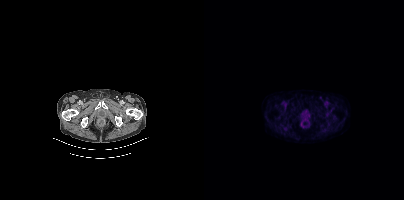
Two-panel axial: CT | PSMA PET, 18F tracer. Acquired on Siemens Biograph mCT Flow 20. PET matrix 200×200, 4.1 mm in-plane voxel size. No tumor lesions annotated on this slice.